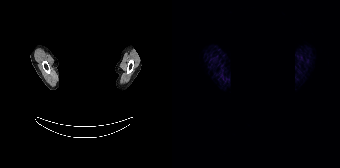
Findings: No PSMA-avid tumor lesions on this slice.
Technique: Paired axial CT (left) and PSMA PET (right), 68Ga-PSMA tracer. slice 186 of 195. PET matrix 168×168, 4.1 mm in-plane voxel size.
Note: Face de-identified by blanking a block of the head.